Left: CT. Right: PSMA PET, same axial level, 18F tracer. Acquired on GE Discovery 690. PET matrix 256×256, 2.7 mm in-plane voxel size.
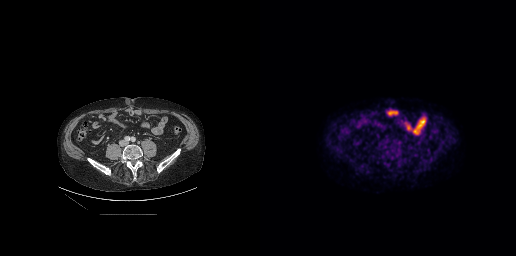
Coordinates are pixels of the whole 516×256 image, on the PET (right) panel. PSMA-avid tumor lesion bounding box (x0,y0,x1,y1): [395,140,400,145].